modality: PSMA PET/CT | tracer: [18F]PSMA-1007 | view: axial | PET matrix: 200×200
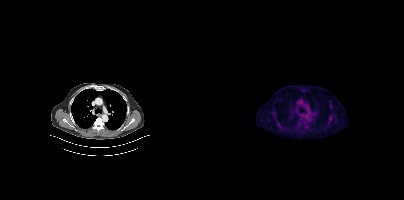
Only PSMA-avid lesion pieces thinner than 2 PET voxels on this slice (not listed).